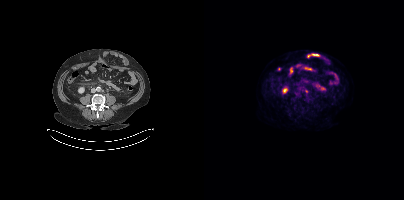
Technique: Left: CT. Right: PSMA PET, same axial level, [18F]PSMA-1007 tracer. acquired on Siemens Biograph mCT Flow 20. slice 169 of 435.
Findings: Coordinates are pixels of the whole 404×200 image, on the PET (right) panel. PSMA-avid tumor lesion bounding box (x0, y0)-(x1, y1): (305, 89)-(308, 93). Small PSMA-avid focus (2 to 4 PET voxels across) near (center x, center y): (307, 97).